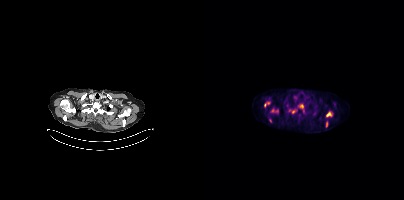
Left: CT. Right: PSMA PET, same axial level, 18F tracer. Coordinates are pixels of the whole 404×200 image, on the PET (right) panel. (showing 6 of 8 foci) PSMA-avid tumor lesion bounding boxes (x0,y0,x1,y1): [326,111,332,117]; [299,104,303,108]; [264,102,269,106]; [271,108,274,112]; [326,122,327,126]. Small PSMA-avid focus (2 to 4 PET voxels across) near (center x, center y): (293, 111).